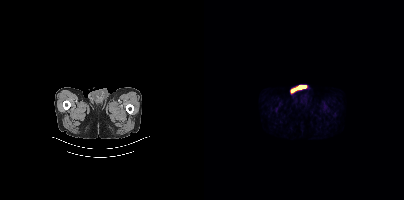
- Left: CT. Right: PSMA PET, same axial level, 18F tracer
- PET matrix 200×200, 4.1 mm in-plane voxel size
Findings: No tumor lesions annotated on this slice.